Left: CT. Right: PSMA PET, same axial level, [18F]PSMA-1007 tracer. Slice 116 of 299.
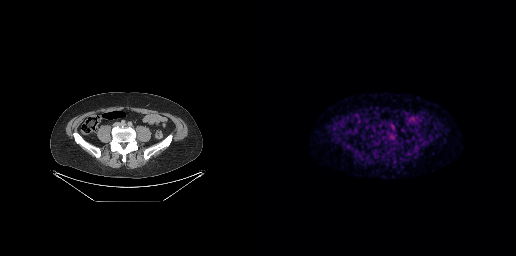
This slice has no annotated PSMA-avid lesion.